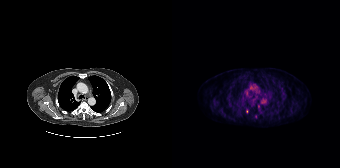
- Left: CT. Right: PSMA PET, same axial level, 18F-PSMA tracer
- slice 146 of 195
- PET matrix 168×168, 4.1 mm in-plane voxel size
Findings: Coordinates are pixels of the whole 340×168 image, on the PET (right) panel. (showing 1 of 2 foci) Small PSMA-avid focus (2 to 4 PET voxels across) near (center x, center y): (256, 116).